Two-panel axial: CT | PSMA PET, [18F]PSMA-1007 tracer. PET matrix 200×200, 4.1 mm in-plane voxel size.
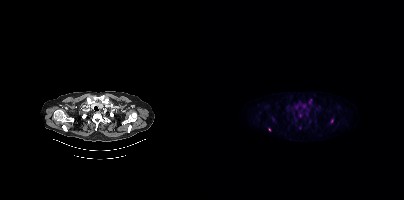
Coordinates are pixels of the whole 404×200 image, on the PET (right) panel. (showing 5 of 7 foci) PSMA-avid tumor lesion bounding box (x1, y1, x2, y2): x1=272 y1=117 x2=274 y2=121. Small PSMA-avid foci (2 to 4 PET voxels across) near (center x, center y): (332, 120) / (300, 128) / (269, 129) / (310, 99).